Technique: Paired axial CT (left) and PSMA PET (right), 18F tracer. slice 320 of 395.
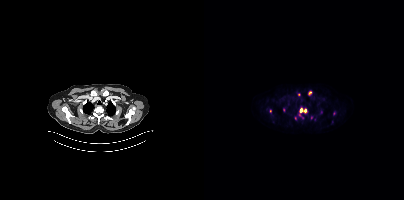
Findings: Coordinates are pixels of the whole 404×200 image, on the PET (right) panel. (showing 6 of 11 foci) PSMA-avid tumor lesion bounding boxes (x1, y1, x2, y2): x1=299 y1=107 x2=307 y2=113 / x1=308 y1=91 x2=311 y2=95. Small PSMA-avid foci (2 to 4 PET voxels across) near (center x, center y): (311, 117) / (298, 94) / (270, 110) / (321, 111).